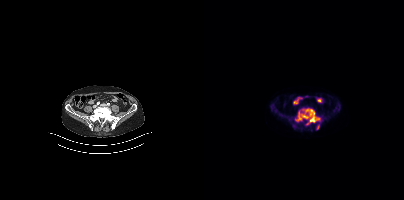
Coordinates are pixels of the whole 404×200 image, on the PET (right) panel. PSMA-avid tumor lesion bounding boxes (x0, y0)-(x1, y1): (295, 108)-(320, 124) | (316, 125)-(319, 129). Small PSMA-avid foci (2 to 4 PET voxels across) near (center x, center y): (294, 125) | (338, 104).
modality: PSMA PET/CT | tracer: 18F | view: axial